Left: CT. Right: PSMA PET, same axial level, [18F]PSMA-1007 tracer. Slice 103 of 395.
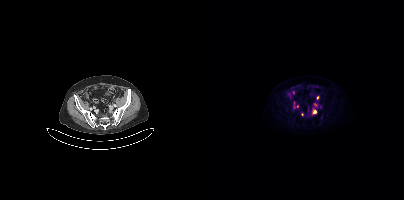
Coordinates are pixels of the whole 404×200 image, on the PET (right) panel. PSMA-avid tumor lesion bounding boxes (partial; 3 more foci not listed):
| # | x0 | y0 | x1 | y1 |
|---|---|---|---|---|
| 1 | 311 | 110 | 316 | 114 |
Small PSMA-avid foci (2 to 4 PET voxels across) near (center x, center y): (297, 106); (301, 114); (317, 97); (315, 104).